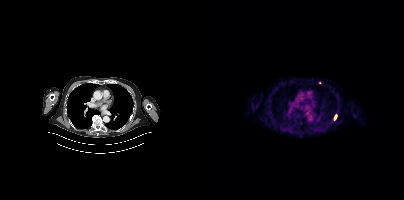
Two-panel axial: CT | PSMA PET, [18F]PSMA-1007 tracer. Slice position z = -548 mm. PET matrix 200×200, 4.1 mm in-plane voxel size. Coordinates are pixels of the whole 404×200 image, on the PET (right) panel. (showing 1 of 2 foci) PSMA-avid tumor lesion bounding box (x1, y1, x2, y2): x1=334 y1=115 x2=336 y2=119.